- Left: CT. Right: PSMA PET, same axial level, 18F tracer
- acquired on Siemens Biograph mCT Flow 20
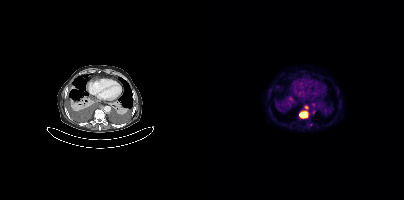
Findings: Coordinates are pixels of the whole 404×200 image, on the PET (right) panel. PSMA-avid tumor lesion bounding box (x0, y0)-(x1, y1): (299, 105)-(308, 117).